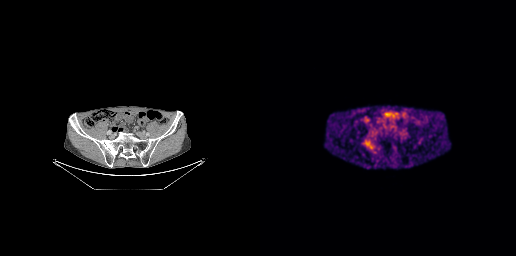
Paired axial CT (left) and PSMA PET (right), [18F]PSMA-1007 tracer. PET matrix 256×256, 2.7 mm in-plane voxel size. This slice has no annotated PSMA-avid lesion.